Technique: Left: CT. Right: PSMA PET, same axial level, 18F tracer. PET matrix 200×200, 4.1 mm in-plane voxel size.
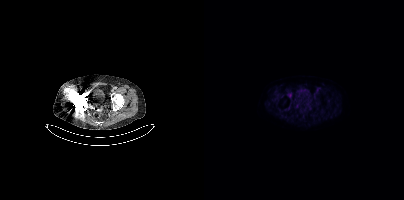
Findings: No tumor lesions annotated on this slice.